modality: PSMA PET/CT | tracer: 18F-PSMA | view: axial | PET matrix: 200×200
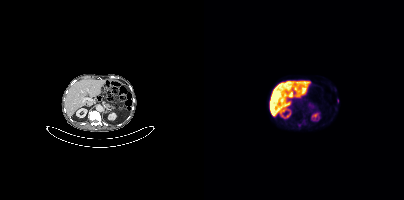
Coordinates are pixels of the whole 404×200 image, on the PET (right) panel. Small PSMA-avid foci (2 to 4 PET voxels across) near (center x, center y): (304, 121) | (337, 100).